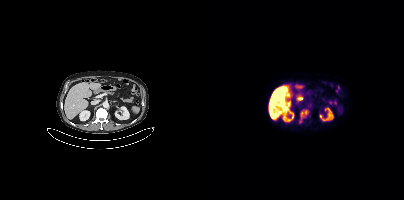
Technique: Two-panel axial: CT | PSMA PET, [18F]PSMA-1007 tracer. PET matrix 200×200, 4.1 mm in-plane voxel size.
Findings: Coordinates are pixels of the whole 404×200 image, on the PET (right) panel. PSMA-avid tumor lesion bounding box (x1, y1, x2, y2): x1=300 y1=110 x2=308 y2=122.